modality: PSMA PET/CT | tracer: [18F]PSMA-1007 | view: axial | PET matrix: 200×200
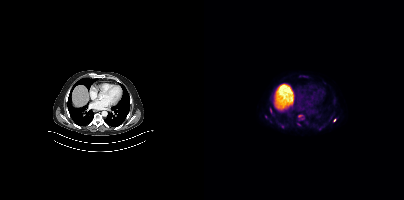
Coordinates are pixels of the whole 404×200 image, on the PET (right) panel. Small PSMA-avid foci (2 to 4 PET voxels across) near (center x, center y): (334, 120) / (300, 115).